Left: CT. Right: PSMA PET, same axial level, 18F tracer. Acquired on Siemens Biograph mCT Flow 20. Slice position z = -997 mm. PET matrix 200×200, 4.1 mm in-plane voxel size.
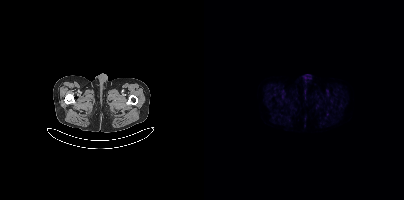
Negative for PSMA-avid disease on this slice.